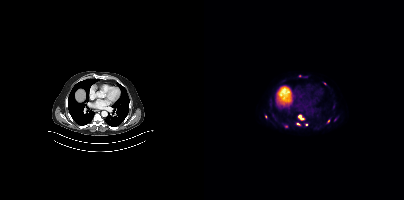
Coordinates are pixels of the whole 404×200 image, on the PET (right) panel. (showing 8 of 9 foci) PSMA-avid tumor lesion bounding boxes (x0,y0,x1,y1): [298,114,304,120], [296,123,300,125]. Small PSMA-avid foci (2 to 4 PET voxels across) near (center x, center y): (300, 75), (306, 124), (286, 126), (265, 116), (328, 121), (324, 83).